Technique: Paired axial CT (left) and PSMA PET (right), [18F]PSMA-1007 tracer. slice position z = -501 mm. PET matrix 256×256, 2.7 mm in-plane voxel size.
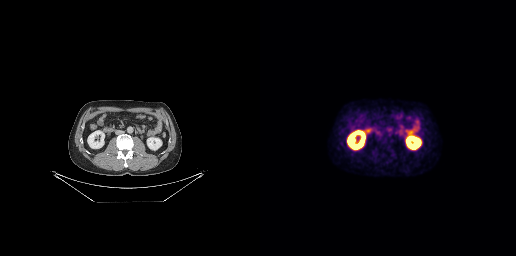
Findings: Only PSMA-avid lesion pieces thinner than 2 PET voxels on this slice (not listed).